- Two-panel axial: CT | PSMA PET, 68Ga-PSMA tracer
- slice 261 of 263
- face de-identified by blanking a block of the head
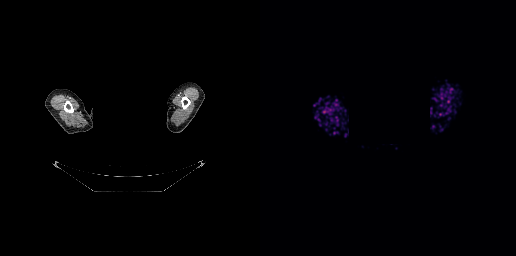
Findings: Negative for PSMA-avid disease on this slice.